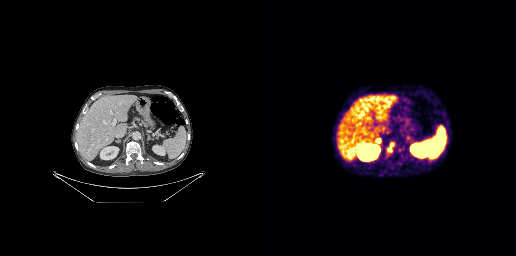
{"modality":"PSMA PET/CT","view":"axial","tracer":"68Ga","image_size":[516,256],"boxes_on":"pet_panel","coord_format":"x0,y0,x1,y1","lesion_bboxes":[[376,138,380,142]],"small_foci_centers":[[389,149],[391,145]]}